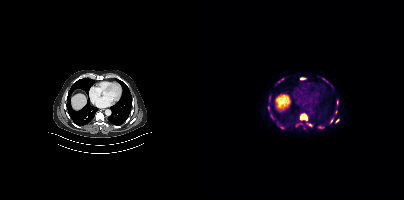
{"modality":"PSMA PET/CT","view":"axial","tracer":"18F-PSMA","image_size":[404,200],"boxes_on":"pet_panel","coord_format":"x0,y0,x1,y1","partial":true,"lesion_bboxes":[[300,114,307,120],[318,126,322,128],[279,126,283,128],[300,78,304,79],[337,100,338,104]],"small_foci_centers":[[268,107],[337,120],[331,121],[282,79],[336,111]]}